Two-panel axial: CT | PSMA PET, 68Ga tracer. Slice position z = -24 mm. De-identified by setting a box covering the face to black before release.
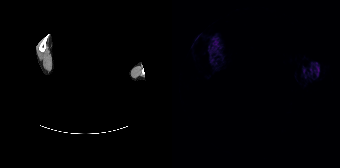
This slice has no annotated PSMA-avid lesion.